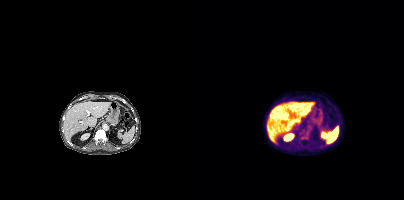
{"modality":"PSMA PET/CT","view":"axial","tracer":"18F","image_size":[404,200],"boxes_on":"pet_panel","coord_format":"x0,y0,x1,y1","lesion_bboxes":[[302,136,309,140]]}